Paired axial CT (left) and PSMA PET (right), 68Ga tracer. Slice position z = -1195 mm. PET matrix 168×168, 4.1 mm in-plane voxel size.
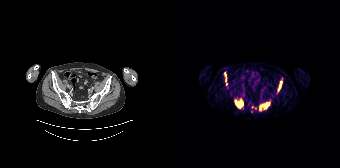
Coordinates are pixels of the whole 340×168 image, on the PET (right) panel. PSMA-avid tumor lesion bounding boxes (partial; 3 more foci not listed):
| # | x0 | y0 | x1 | y1 |
|---|---|---|---|---|
| 1 | 235 | 100 | 243 | 107 |
| 2 | 260 | 103 | 269 | 109 |
| 3 | 278 | 81 | 282 | 91 |
Small PSMA-avid foci (2 to 4 PET voxels across) near (center x, center y): (226, 84); (252, 107); (251, 111).